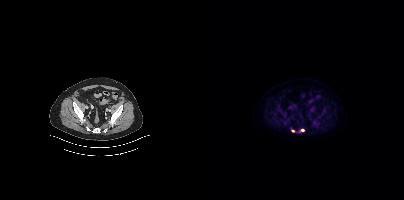
Left: CT. Right: PSMA PET, same axial level, 18F-PSMA tracer. Slice 112 of 405. PET matrix 200×200, 4.1 mm in-plane voxel size. Coordinates are pixels of the whole 404×200 image, on the PET (right) panel. Small PSMA-avid foci (2 to 4 PET voxels across) near (center x, center y): (302, 130) (293, 130).